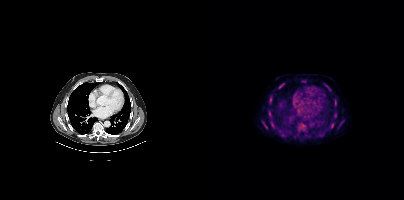
Left: CT. Right: PSMA PET, same axial level, [18F]PSMA-1007 tracer.
Coordinates are pixels of the whole 404×200 image, on the PET (right) panel. PSMA-avid tumor lesion bounding boxes (partial; 1 more focus not listed):
| # | x0 | y0 | x1 | y1 |
|---|---|---|---|---|
| 1 | 278 | 84 | 283 | 88 |
| 2 | 263 | 123 | 267 | 128 |
| 3 | 270 | 95 | 272 | 99 |
| 4 | 334 | 100 | 336 | 105 |
| 5 | 339 | 120 | 343 | 125 |
Small PSMA-avid foci (2 to 4 PET voxels across) near (center x, center y): (328, 86); (269, 113); (332, 124); (274, 126).